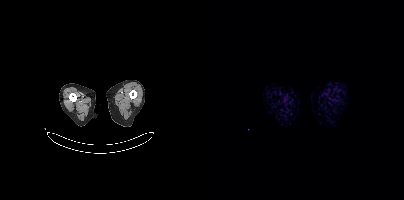
{"modality":"PSMA PET/CT","view":"axial","tracer":"18F","image_size":[404,200],"boxes_on":"pet_panel","coord_format":"x0,y0,x1,y1","psma_avid_lesions":false}